Technique: Paired axial CT (left) and PSMA PET (right), 68Ga-PSMA tracer.
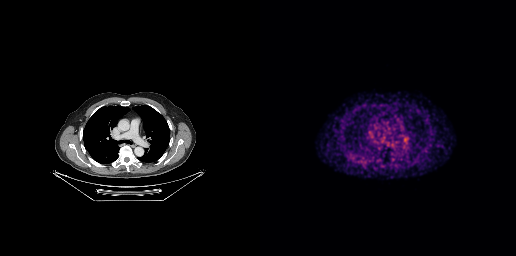
Findings: Negative for PSMA-avid disease on this slice.